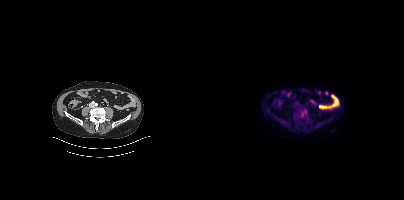
Coordinates are pixels of the whole 404×200 image, on the PET (right) panel. PSMA-avid tumor lesion bounding boxes:
| # | x0 | y0 | x1 | y1 |
|---|---|---|---|---|
| 1 | 299 | 110 | 306 | 117 |
Left: CT. Right: PSMA PET, same axial level, 18F-PSMA tracer. Acquired on Siemens Biograph mCT Flow 20.